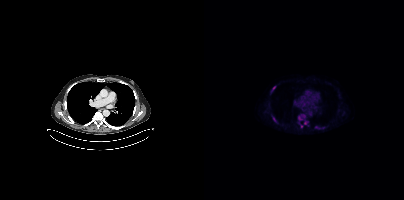
Coordinates are pixels of the whole 404×200 image, on the PET (right) panel. PSMA-avid tumor lesion bounding boxes (partial; 1 more focus not listed):
| # | x0 | y0 | x1 | y1 |
|---|---|---|---|---|
| 1 | 316 | 126 | 325 | 129 |
| 2 | 298 | 116 | 302 | 119 |
| 3 | 273 | 117 | 276 | 122 |
| 4 | 272 | 86 | 275 | 90 |
Small PSMA-avid foci (2 to 4 PET voxels across) near (center x, center y): (305, 123); (301, 126).
Two-panel axial: CT | PSMA PET, 18F-PSMA tracer. Acquired on Siemens Biograph mCT Flow 20. Slice position z = 236 mm.